- the head region is masked for de-identification
- Two-panel axial: CT | PSMA PET, [18F]PSMA-1007 tracer
- slice 346 of 371
- PET matrix 256×256, 2.7 mm in-plane voxel size
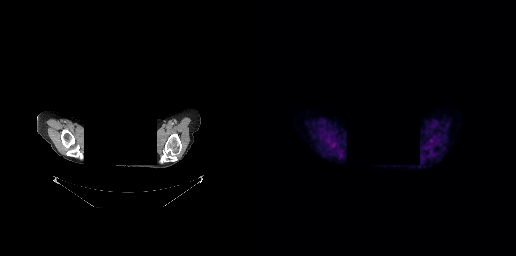
Findings: Negative for PSMA-avid disease on this slice.